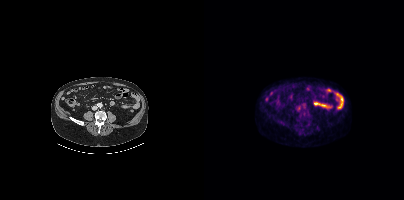
Technique: Paired axial CT (left) and PSMA PET (right), 18F-PSMA tracer. acquired on Siemens Biograph mCT Flow 20. PET matrix 200×200, 4.1 mm in-plane voxel size.
Findings: No PSMA-avid tumor lesions on this slice.